- Two-panel axial: CT | PSMA PET, [18F]PSMA-1007 tracer
- slice position z = -1060 mm
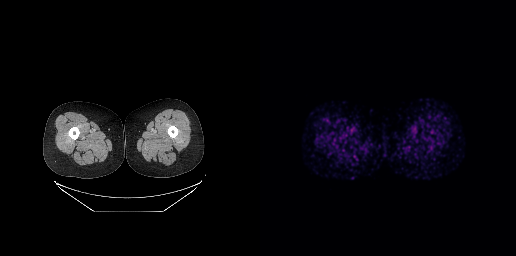
Findings: No PSMA-avid tumor lesions on this slice.